- Left: CT. Right: PSMA PET, same axial level, 18F tracer
- slice 31 of 421
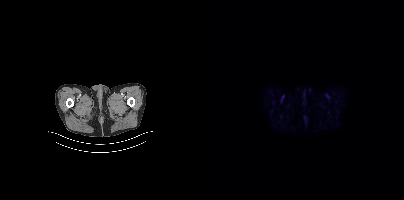
Findings: Negative for PSMA-avid disease on this slice.